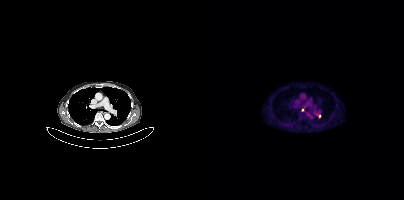
Technique: Left: CT. Right: PSMA PET, same axial level, [18F]PSMA-1007 tracer.
Findings: Coordinates are pixels of the whole 404×200 image, on the PET (right) panel. (showing 2 of 3 foci) PSMA-avid tumor lesion bounding box (x0,y0,x1,y1): [301,107,304,111]. Small PSMA-avid focus (2 to 4 PET voxels across) near (center x, center y): (319, 116).